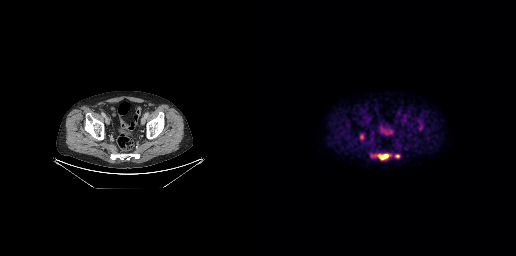
Findings: Coordinates are pixels of the whole 516×256 image, on the PET (right) panel. PSMA-avid tumor lesion bounding boxes (x0, y0)-(x1, y1): (371, 154)-(389, 159); (395, 155)-(399, 157). Small PSMA-avid foci (2 to 4 PET voxels across) near (center x, center y): (421, 127); (361, 136).
- Paired axial CT (left) and PSMA PET (right), [18F]PSMA-1007 tracer
- slice 80 of 263
- PET matrix 256×256, 2.7 mm in-plane voxel size